Left: CT. Right: PSMA PET, same axial level, 68Ga-PSMA tracer.
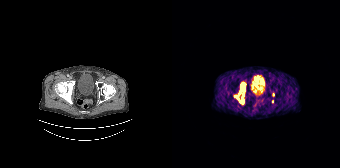
Coordinates are pixels of the whole 340×168 image, on the PET (right) panel. PSMA-avid tumor lesion bounding boxes:
| # | x0 | y0 | x1 | y1 |
|---|---|---|---|---|
| 1 | 240 | 83 | 245 | 102 |
| 2 | 239 | 90 | 240 | 94 |
Small PSMA-avid foci (2 to 4 PET voxels across) near (center x, center y): (273, 94); (272, 101); (237, 97).